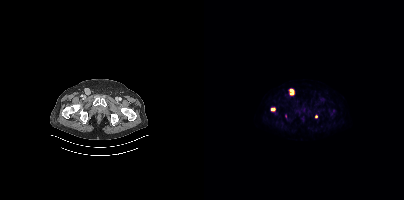
Left: CT. Right: PSMA PET, same axial level, 18F tracer. Acquired on Siemens Biograph mCT Flow 20. PET matrix 200×200, 4.1 mm in-plane voxel size. Coordinates are pixels of the whole 404×200 image, on the PET (right) panel. PSMA-avid tumor lesion bounding boxes (x1, y1, x2, y2): x1=289 y1=88 x2=294 y2=95 / x1=271 y1=108 x2=275 y2=110. Small PSMA-avid focus (2 to 4 PET voxels across) near (center x, center y): (316, 116).